- Two-panel axial: CT | PSMA PET, 18F tracer
- acquired on Siemens Biograph mCT Flow 20
- slice position z = -1416 mm
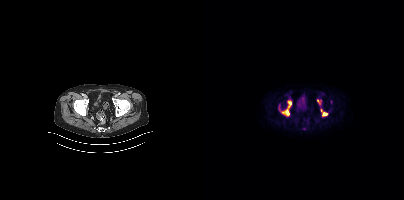
Findings: Coordinates are pixels of the whole 404×200 image, on the PET (right) panel. (showing 4 of 6 foci) PSMA-avid tumor lesion bounding boxes (x0,y0,x1,y1): [282,109,289,115], [288,101,291,107], [322,113,327,115]. Small PSMA-avid focus (2 to 4 PET voxels across) near (center x, center y): (317, 100).